Technique: Two-panel axial: CT | PSMA PET, 18F-PSMA tracer.
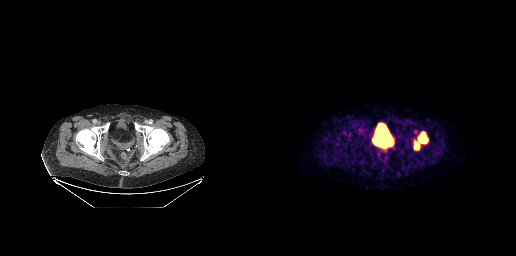
Findings: Coordinates are pixels of the whole 516×256 image, on the PET (right) panel. PSMA-avid tumor lesion bounding box (x0, y0)-(x1, y1): (414, 131)-(428, 150).